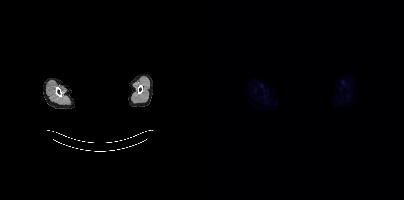
{"modality":"PSMA PET/CT","view":"axial","tracer":"[18F]PSMA-1007","image_size":[404,200],"boxes_on":"pet_panel","coord_format":"x0,y0,x1,y1","psma_avid_lesions":false,"de-identification":"facial region redacted"}